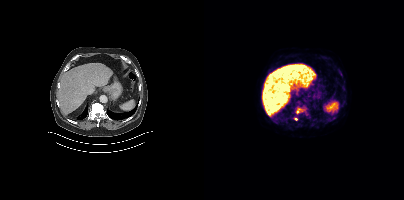
Technique: Left: CT. Right: PSMA PET, same axial level, [18F]PSMA-1007 tracer. acquired on Siemens Biograph mCT Flow 20. slice 255 of 454.
Findings: Coordinates are pixels of the whole 404×200 image, on the PET (right) panel. PSMA-avid tumor lesion bounding box (x0, y0)-(x1, y1): (297, 107)-(306, 112). Small PSMA-avid focus (2 to 4 PET voxels across) near (center x, center y): (295, 118).